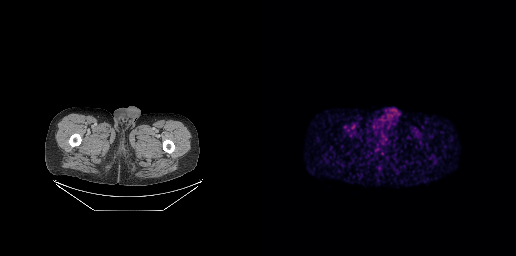
- Paired axial CT (left) and PSMA PET (right), 68Ga-PSMA tracer
Findings: No tumor lesions annotated on this slice.